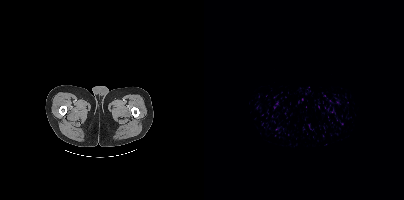
- Left: CT. Right: PSMA PET, same axial level, 18F tracer
- acquired on Siemens Biograph mCT Flow 20
- PET matrix 200×200, 4.1 mm in-plane voxel size
Findings: No tumor lesions annotated on this slice.